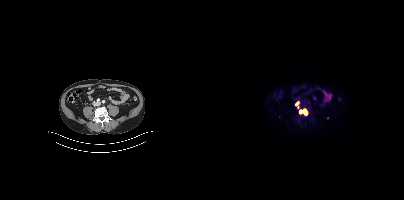
Coordinates are pixels of the whole 404×200 image, on the PET (right) panel. (showing 2 of 3 foci) PSMA-avid tumor lesion bounding box (x0,y0,x1,y1): [299,109,307,114]. Small PSMA-avid focus (2 to 4 PET voxels across) near (center x, center y): (297, 103).